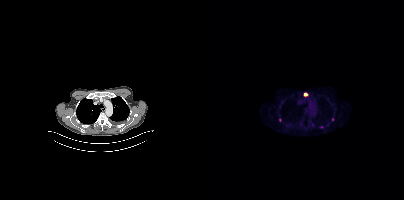
modality: PSMA PET/CT | tracer: 18F-PSMA | view: axial | PET matrix: 200×200
Coordinates are pixels of the whole 404×200 image, on the PET (right) panel. (showing 4 of 6 foci) Small PSMA-avid foci (2 to 4 PET voxels across) near (center x, center y): (305, 94) / (332, 119) / (279, 120) / (312, 125).